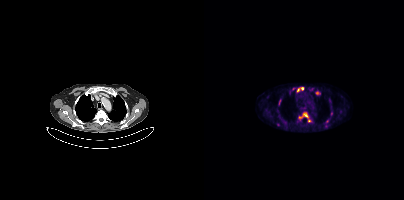
Two-panel axial: CT | PSMA PET, 18F tracer. Acquired on Siemens Biograph mCT Flow 20. Slice position z = 230 mm. PET matrix 200×200, 4.1 mm in-plane voxel size. Coordinates are pixels of the whole 404×200 image, on the PET (right) panel. PSMA-avid tumor lesion bounding boxes (x0,y0,x1,y1): [299,113,308,118] [316,91,320,94] [279,100,280,104]. Small PSMA-avid foci (2 to 4 PET voxels across) near (center x, center y): (302, 88) (298, 89) (309, 120) (327, 121).